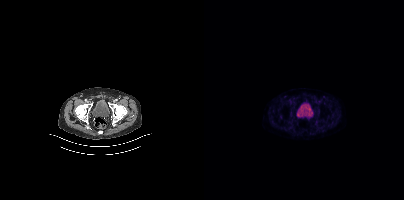
{"modality":"PSMA PET/CT","view":"axial","tracer":"18F-PSMA","image_size":[404,200],"boxes_on":"pet_panel","coord_format":"x0,y0,x1,y1","psma_avid_lesions":false}